Paired axial CT (left) and PSMA PET (right), 68Ga tracer. Acquired on Siemens Biograph mCT Flow 20. Slice position z = -991 mm. PET matrix 200×200, 4.1 mm in-plane voxel size.
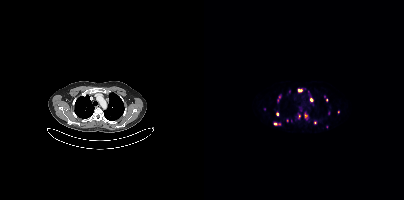
Coordinates are pixels of the whole 404×200 image, on the PET (right) panel. (showing 15 of 18 foci) PSMA-avid tumor lesion bounding boxes (x0, y0)-(x1, y1): (305, 115)-(307, 119); (298, 89)-(302, 91); (324, 95)-(327, 101); (277, 96)-(280, 101). Small PSMA-avid foci (2 to 4 PET voxels across) near (center x, center y): (311, 99); (329, 112); (275, 124); (309, 92); (315, 122); (277, 114); (289, 91); (264, 109); (338, 112); (287, 120); (291, 120).